- Paired axial CT (left) and PSMA PET (right), 18F tracer
- the face region was removed for patient privacy by blanking a rectangle over the head
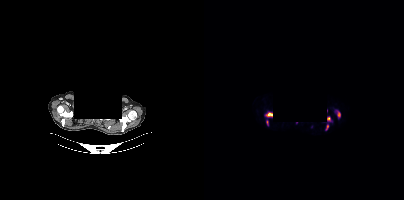
Findings: Coordinates are pixels of the whole 404×200 image, on the PET (right) panel. (showing 4 of 5 foci) PSMA-avid tumor lesion bounding boxes (x0,y0,x1,y1): [264,111,272,117]; [337,110,340,117]; [266,120,268,125]; [326,125,328,129].